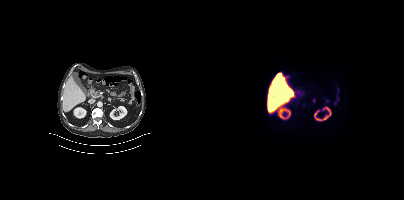
Technique: Two-panel axial: CT | PSMA PET, 18F-PSMA tracer.
Findings: No PSMA-avid tumor lesions on this slice.